Left: CT. Right: PSMA PET, same axial level, 18F tracer. PET matrix 200×200, 4.1 mm in-plane voxel size.
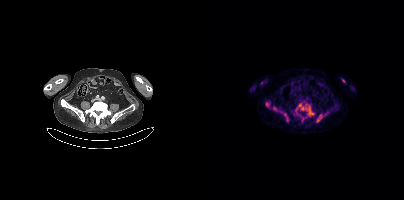
Coordinates are pixels of the whole 404×200 image, on the PET (right) panel. (showing 7 of 9 foci) PSMA-avid tumor lesion bounding boxes (x0,y0,x1,y1): [295,103,314,116]; [316,114,326,122]; [280,111,288,121]; [266,102,269,107]; [273,107,277,111]; [302,117,303,121]. Small PSMA-avid focus (2 to 4 PET voxels across) near (center x, center y): (343, 80).